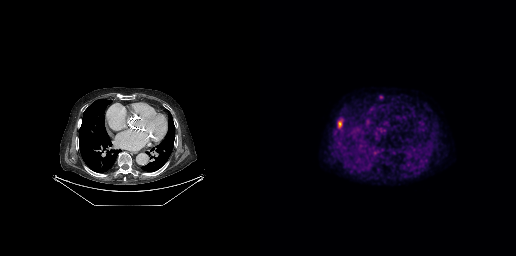
Coordinates are pixels of the whole 516×256 image, on the PET (right) panel. PSMA-avid tumor lesion bounding boxes (x0,y0,x1,y1): [338,119,342,128], [379,95,383,99].